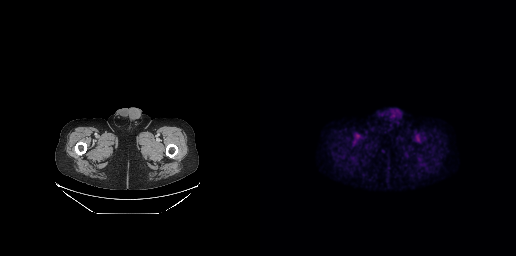
{"modality":"PSMA PET/CT","view":"axial","tracer":"18F","image_size":[516,256],"boxes_on":"pet_panel","coord_format":"x0,y0,x1,y1","psma_avid_lesions":false}